- Two-panel axial: CT | PSMA PET, [68Ga]Ga-PSMA-11 tracer
- acquired on GE Discovery 690
- PET matrix 256×256, 2.7 mm in-plane voxel size
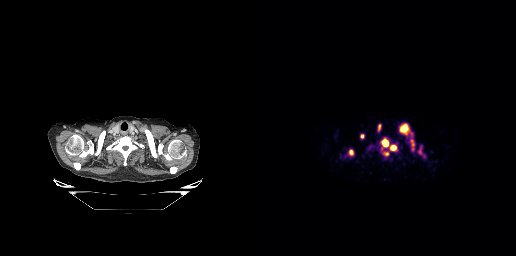
Findings: Coordinates are pixels of the whole 516×256 image, on the PET (right) panel. (showing 6 of 9 foci) PSMA-avid tumor lesion bounding boxes (x0, y0)-(x1, y1): (399, 123)-(409, 134); (390, 145)-(396, 150); (383, 140)-(388, 146); (360, 134)-(364, 138); (349, 151)-(353, 155); (411, 140)-(414, 145).